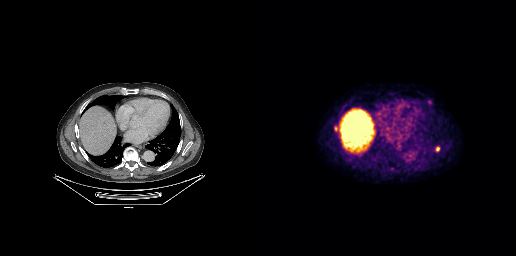
Coordinates are pixels of the whole 516×256 image, on the PET (right) panel. PSMA-avid tumor lesion bounding box (x0,y0,x1,y1): [436,147,439,151]. Small PSMA-avid focus (2 to 4 PET voxels across) near (center x, center y): (335, 128).